modality: PSMA PET/CT | tracer: 18F-PSMA | view: axial
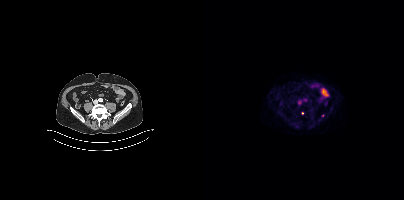
Coordinates are pixels of the whole 404×200 image, on the PET (right) panel. Small PSMA-avid focus (2 to 4 PET voxels across) near (center x, center y): (302, 112).